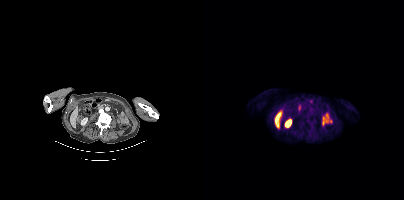
No tumor lesions annotated on this slice.